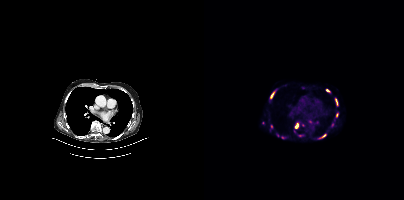
Coordinates are pixels of the whole 404×200 image, on the PET (right) panel. (showing 8 of 9 foci) PSMA-avid tumor lesion bounding boxes (x1, y1, x2, y2): x1=295 y1=123 x2=298 y2=128; x1=320 y1=134 x2=326 y2=138; x1=270 y1=92 x2=274 y2=98; x1=335 y1=99 x2=337 y2=104. Small PSMA-avid foci (2 to 4 PET voxels across) near (center x, center y): (327, 90); (271, 126); (299, 135); (282, 137).
modality: PSMA PET/CT | tracer: 68Ga | view: axial